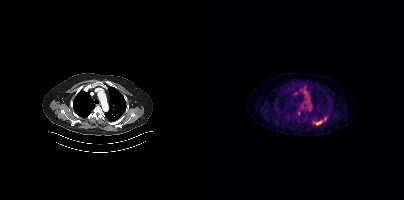
Technique: Two-panel axial: CT | PSMA PET, 18F tracer. slice 332 of 429. PET matrix 200×200, 4.1 mm in-plane voxel size.
Findings: Coordinates are pixels of the whole 404×200 image, on the PET (right) panel. (showing 2 of 3 foci) PSMA-avid tumor lesion bounding box (x1, y1, x2, y2): x1=316 y1=121 x2=321 y2=124. Small PSMA-avid focus (2 to 4 PET voxels across) near (center x, center y): (325, 118).